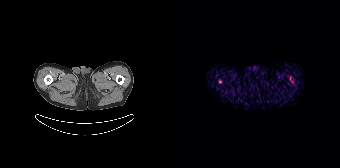
- Two-panel axial: CT | PSMA PET, [68Ga]Ga-PSMA-11 tracer
- acquired on Siemens Biograph 64-4R TruePoint
- PET matrix 168×168, 4.1 mm in-plane voxel size
Findings: Coordinates are pixels of the whole 340×168 image, on the PET (right) panel. Small PSMA-avid focus (2 to 4 PET voxels across) near (center x, center y): (220, 81).